Technique: Paired axial CT (left) and PSMA PET (right), [18F]PSMA-1007 tracer. acquired on Siemens Biograph mCT Flow 20.
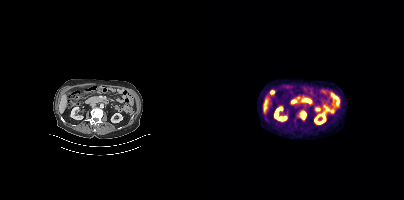
Findings: Coordinates are pixels of the whole 404×200 image, on the PET (right) panel. PSMA-avid tumor lesion bounding box (x0, y0)-(x1, y1): (299, 110)-(306, 119).